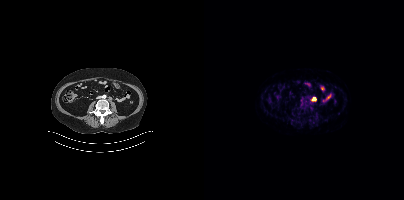
{"modality":"PSMA PET/CT","view":"axial","tracer":"18F-PSMA","image_size":[404,200],"boxes_on":"pet_panel","coord_format":"x0,y0,x1,y1","lesion_bboxes":[[311,97,316,101]]}